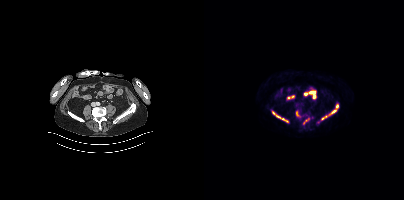
{"image_size":[404,200],"boxes_on":"pet_panel","coord_format":"x0,y0,x1,y1","partial":true,"lesion_bboxes":[[322,110,335,119],[273,112,287,121],[303,118,309,124]],"small_foci_centers":[[337,106]],"modality":"PSMA PET/CT","view":"axial","tracer":"[18F]PSMA-1007"}